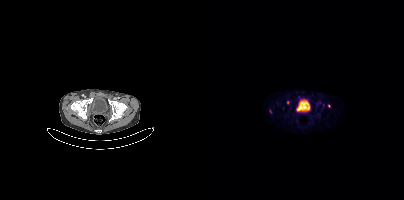
Findings: Coordinates are pixels of the whole 404×200 image, on the PET (right) panel. Small PSMA-avid foci (2 to 4 PET voxels across) near (center x, center y): (287, 102); (328, 105).
Technique: Left: CT. Right: PSMA PET, same axial level, [68Ga]Ga-PSMA-11 tracer. PET matrix 200×200, 4.1 mm in-plane voxel size.